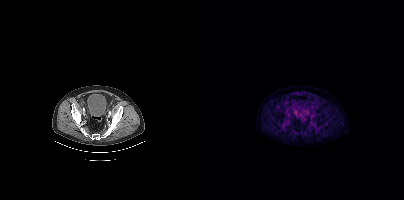
{"modality":"PSMA PET/CT","view":"axial","tracer":"18F-PSMA","image_size":[404,200],"boxes_on":"pet_panel","coord_format":"x0,y0,x1,y1","psma_avid_lesions":false}